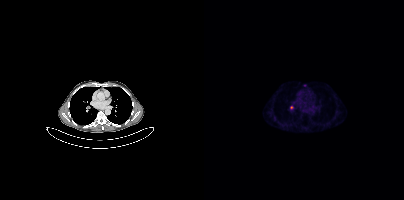
Technique: Left: CT. Right: PSMA PET, same axial level, [68Ga]Ga-PSMA-11 tracer. PET matrix 200×200, 4.1 mm in-plane voxel size.
Findings: Coordinates are pixels of the whole 404×200 image, on the PET (right) panel. (showing 1 of 2 foci) Small PSMA-avid focus (2 to 4 PET voxels across) near (center x, center y): (291, 107).